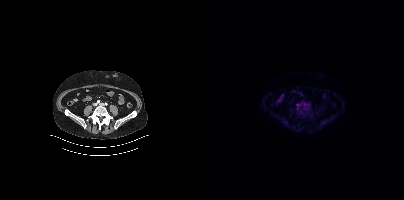
Two-panel axial: CT | PSMA PET, 18F-PSMA tracer. Acquired on Siemens Biograph mCT Flow 20. Slice position z = -769 mm. Coordinates are pixels of the whole 404×200 image, on the PET (right) panel. PSMA-avid tumor lesion bounding box (x1, y1, x2, y2): x1=296 y1=104 x2=300 y2=105.